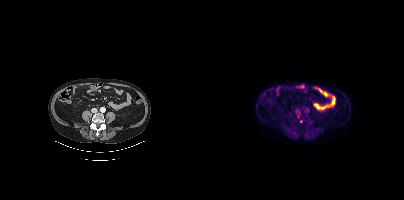
- Two-panel axial: CT | PSMA PET, [18F]PSMA-1007 tracer
- acquired on Siemens Biograph mCT Flow 20
- slice 142 of 403
Findings: Only PSMA-avid lesion pieces thinner than 2 PET voxels on this slice (not listed).